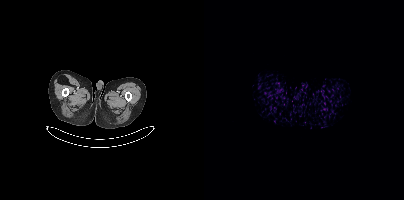
Findings: This slice has no annotated PSMA-avid lesion.
- Two-panel axial: CT | PSMA PET, 18F tracer
- slice position z = -1009 mm
- PET matrix 200×200, 4.1 mm in-plane voxel size